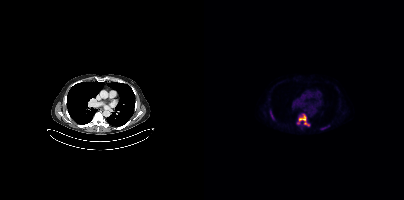
{"image_size":[404,200],"boxes_on":"pet_panel","coord_format":"x0,y0,x1,y1","lesion_bboxes":[[297,113,309,126],[320,125,329,130],[270,110,274,119]],"modality":"PSMA PET/CT","view":"axial","tracer":"18F-PSMA"}